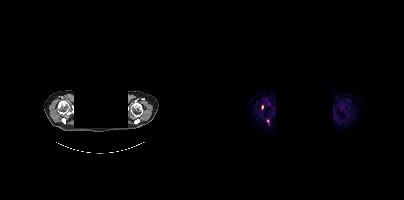
Paired axial CT (left) and PSMA PET (right), 18F-PSMA tracer. An anonymization step blacked out a rectangle over the head in this scan. Coordinates are pixels of the whole 404×200 image, on the PET (right) panel. Small PSMA-avid foci (2 to 4 PET voxels across) near (center x, center y): (262, 107) / (268, 103) / (267, 120).